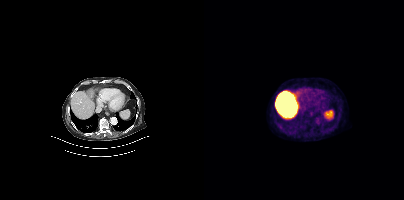
Two-panel axial: CT | PSMA PET, [18F]PSMA-1007 tracer. Slice position z = -1086 mm. No PSMA-avid tumor lesions on this slice.